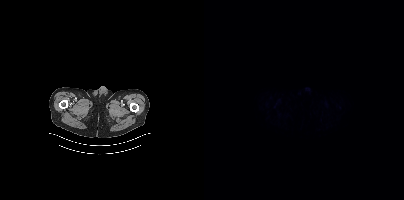
No tumor lesions annotated on this slice.